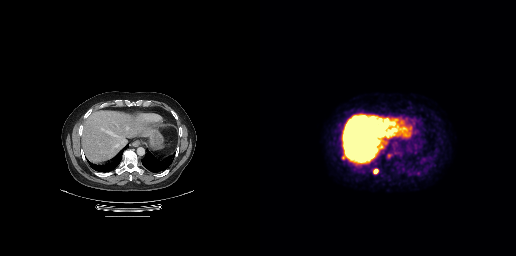
Coordinates are pixels of the whole 516×256 image, on the PET (right) panel. PSMA-avid tumor lesion bounding box (x0,y0,x1,y1): [373,169,378,173]. Small PSMA-avid focus (2 to 4 PET voxels across) near (center x, center y): (343, 157).